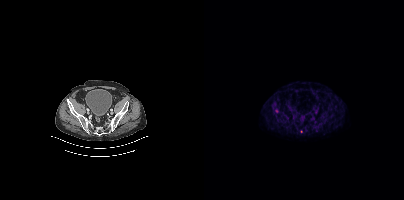
Technique: Paired axial CT (left) and PSMA PET (right), 18F-PSMA tracer. acquired on Siemens Biograph mCT Flow 20. slice position z = -1468 mm.
Findings: Coordinates are pixels of the whole 404×200 image, on the PET (right) panel. Small PSMA-avid focus (2 to 4 PET voxels across) near (center x, center y): (301, 131).